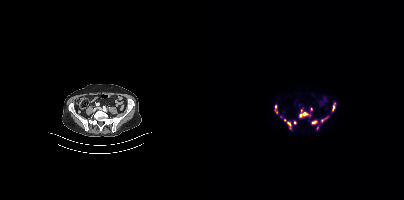
{"modality":"PSMA PET/CT","view":"axial","tracer":"[18F]PSMA-1007","image_size":[404,200],"boxes_on":"pet_panel","coord_format":"x0,y0,x1,y1","partial":true,"lesion_bboxes":[[300,112,307,117],[287,122,291,127],[280,115,285,120],[312,121,316,123],[332,105,334,110]],"small_foci_centers":[[275,106],[322,120],[294,122],[311,108],[276,112]]}